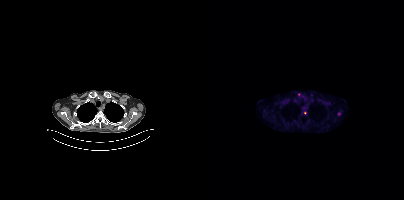
Two-panel axial: CT | PSMA PET, 18F tracer. PET matrix 200×200, 4.1 mm in-plane voxel size. Coordinates are pixels of the whole 404×200 image, on the PET (right) panel. Small PSMA-avid foci (2 to 4 PET voxels across) near (center x, center y): (305, 112) (339, 114) (298, 94).